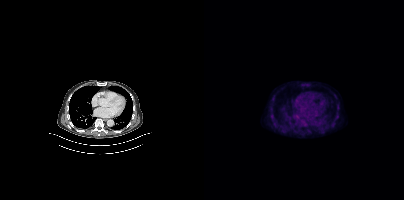
Left: CT. Right: PSMA PET, same axial level, [18F]PSMA-1007 tracer. Acquired on Siemens Biograph mCT Flow 20. PET matrix 200×200, 4.1 mm in-plane voxel size. No tumor lesions annotated on this slice.